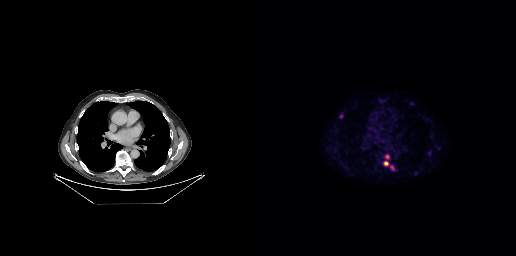
Coordinates are pixels of the whole 516×256 image, on the PET (right) panel. PSMA-avid tumor lesion bounding boxes (x1, y1, x2, y2): x1=383 y1=161 x2=388 y2=165 | x1=339 y1=114 x2=343 y2=118 | x1=385 y1=155 x2=389 y2=158 | x1=390 y1=165 x2=394 y2=169.